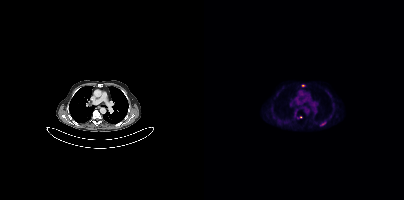
Coordinates are pixels of the whole 404×200 image, on the PET (right) panel. PSMA-avid tumor lesion bounding box (x0, y0)-(x1, y1): (320, 121)-(326, 126). Small PSMA-avid focus (2 to 4 PET voxels across) near (center x, center y): (303, 85).